Paired axial CT (left) and PSMA PET (right), 68Ga tracer. Acquired on Siemens Biograph mCT Flow 20. Slice 248 of 409. PET matrix 200×200, 4.1 mm in-plane voxel size.
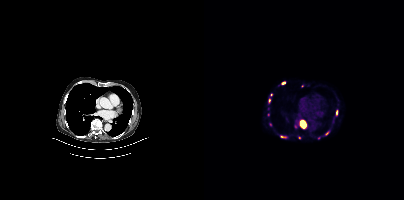
Coordinates are pixels of the whole 404×200 image, on the PET (right) panel. (showing 8 of 10 foci) PSMA-avid tumor lesion bounding boxes (x0,y0,x1,y1): [300,120,306,127] [280,135,286,137]. Small PSMA-avid foci (2 to 4 PET voxels across) near (center x, center y): (326, 133) (336, 112) (283, 83) (269, 100) (270, 124) (299, 137).